Two-panel axial: CT | PSMA PET, [18F]PSMA-1007 tracer. Acquired on Siemens Biograph mCT Flow 20. PET matrix 200×200, 4.1 mm in-plane voxel size.
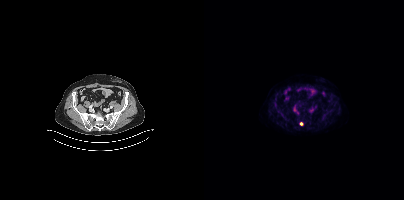
Coordinates are pixels of the whole 404×200 image, on the PET (right) panel. Small PSMA-avid focus (2 to 4 PET voxels across) near (center x, center y): (301, 123).